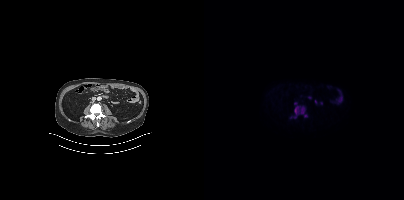
Coordinates are pixels of the whole 404×200 image, on the PET (right) panel. (showing 1 of 3 foci) PSMA-avid tumor lesion bounding box (x1, y1, x2, y2): x1=297 y1=106 x2=307 y2=117. Left: CT. Right: PSMA PET, same axial level, [18F]PSMA-1007 tracer. Slice position z = -804 mm. PET matrix 200×200, 4.1 mm in-plane voxel size.